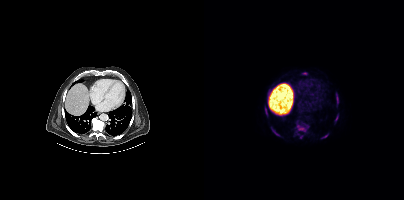
Technique: Two-panel axial: CT | PSMA PET, 18F tracer. PET matrix 200×200, 4.1 mm in-plane voxel size.
Findings: Coordinates are pixels of the whole 404×200 image, on the PET (right) panel. (showing 7 of 8 foci) PSMA-avid tumor lesion bounding boxes (x0, y0)-(x1, y1): (297, 124)-(308, 131) / (271, 127)-(279, 135) / (336, 92)-(338, 100) / (322, 134)-(328, 138) / (335, 116)-(338, 121) / (265, 110)-(267, 114). Small PSMA-avid focus (2 to 4 PET voxels across) near (center x, center y): (301, 137).